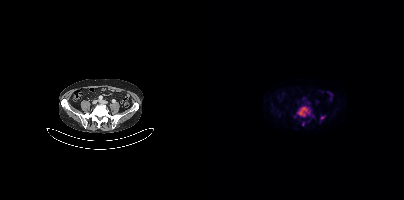
modality: PSMA PET/CT | tracer: 18F-PSMA | view: axial | PET matrix: 200×200
Coordinates are pixels of the whole 404×200 image, on the PET (right) panel. PSMA-avid tumor lesion bounding boxes (x1, y1, x2, y2): x1=297 y1=106 x2=310 y2=116 / x1=320 y1=116 x2=324 y2=119. Small PSMA-avid focus (2 to 4 PET voxels across) near (center x, center y): (303, 124).